Technique: Left: CT. Right: PSMA PET, same axial level, [18F]PSMA-1007 tracer. acquired on GE Discovery 690. slice 116 of 263. PET matrix 256×256, 2.7 mm in-plane voxel size.
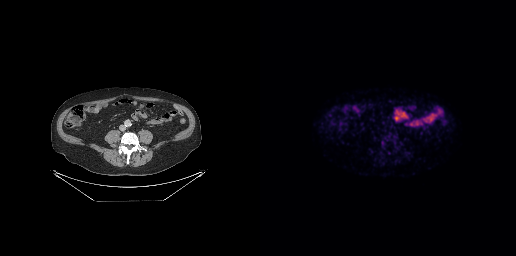
Findings: Negative for PSMA-avid disease on this slice.